- Two-panel axial: CT | PSMA PET, [68Ga]Ga-PSMA-11 tracer
- slice position z = -850 mm
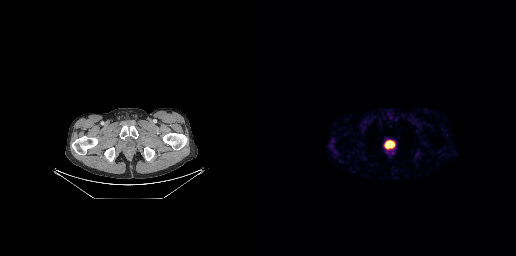
Findings: No PSMA-avid tumor lesions on this slice.